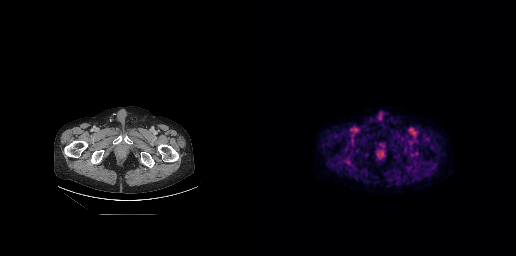
Negative for PSMA-avid disease on this slice. Paired axial CT (left) and PSMA PET (right), [18F]PSMA-1007 tracer. Slice 54 of 263. PET matrix 256×256, 2.7 mm in-plane voxel size.